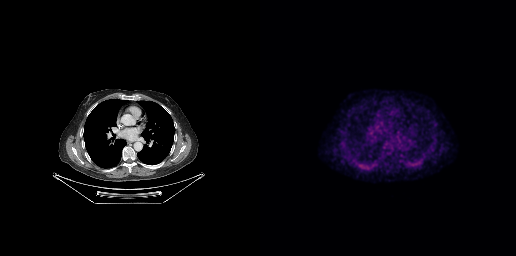
No PSMA-avid tumor lesions on this slice.
modality: PSMA PET/CT | tracer: 18F | view: axial | PET matrix: 256×256